- Paired axial CT (left) and PSMA PET (right), 18F tracer
- slice position z = -1516 mm
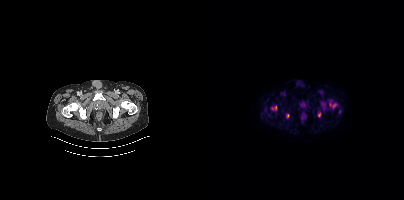
Findings: Coordinates are pixels of the whole 404×200 image, on the PET (right) panel. (showing 5 of 7 foci) PSMA-avid tumor lesion bounding boxes (x1, y1, x2, y2): x1=271 y1=105 x2=277 y2=110 / x1=286 y1=114 x2=289 y2=118. Small PSMA-avid foci (2 to 4 PET voxels across) near (center x, center y): (319, 114) / (334, 105) / (339, 111).